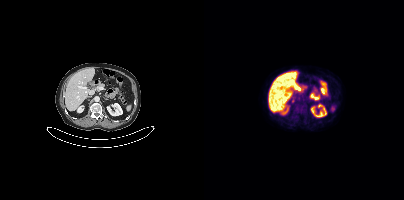
{"image_size":[404,200],"boxes_on":"pet_panel","coord_format":"x0,y0,x1,y1","lesion_bboxes":[],"small_foci_centers":[[293,100]],"modality":"PSMA PET/CT","view":"axial","tracer":"18F"}